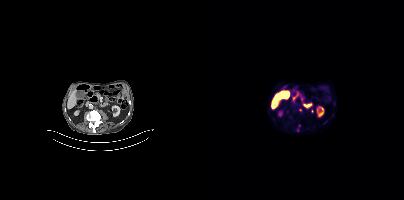
Coordinates are pixels of the whole 404×200 image, on the PET (right) panel. PSMA-avid tumor lesion bounding boxes:
| # | x0 | y0 | x1 | y1 |
|---|---|---|---|---|
| 1 | 296 | 124 | 300 | 131 |
Small PSMA-avid focus (2 to 4 PET voxels across) near (center x, center y): (300, 109).
Paired axial CT (left) and PSMA PET (right), 18F tracer. Acquired on Siemens Biograph mCT Flow 20.